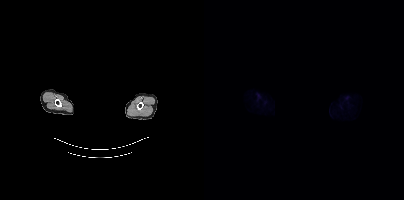
deidentification: face masked with black rectangle | modality: PSMA PET/CT | tracer: 18F-PSMA | view: axial
This slice has no annotated PSMA-avid lesion.